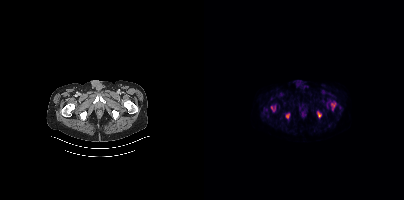
{"modality":"PSMA PET/CT","view":"axial","tracer":"18F","image_size":[404,200],"boxes_on":"pet_panel","coord_format":"x0,y0,x1,y1","lesion_bboxes":[[271,105,275,111],[285,113,289,118],[317,112,321,117],[331,103,335,107]]}